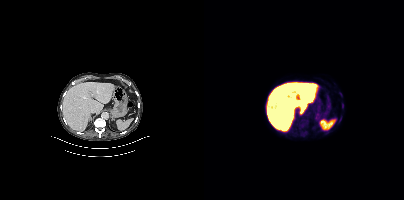
Coordinates are pixels of the whole 404×200 image, on the PET (right) panel. PSMA-avid tumor lesion bounding box (x0, y0)-(x1, y1): (342, 103)-(343, 107). Small PSMA-avid focus (2 to 4 PET voxels across) near (center x, center y): (340, 94). Paired axial CT (left) and PSMA PET (right), 18F tracer.